Left: CT. Right: PSMA PET, same axial level, [18F]PSMA-1007 tracer. Slice 115 of 395.
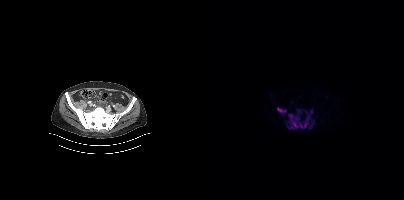
Coordinates are pixels of the whole 404×200 image, on the PET (right) panel. PSMA-avid tumor lesion bounding boxes (partial; 1 more focus not listed):
| # | x0 | y0 | x1 | y1 |
|---|---|---|---|---|
| 1 | 288 | 110 | 314 | 129 |
| 2 | 278 | 109 | 286 | 112 |